modality: PSMA PET/CT | tracer: 68Ga-PSMA | view: axial | PET matrix: 256×256
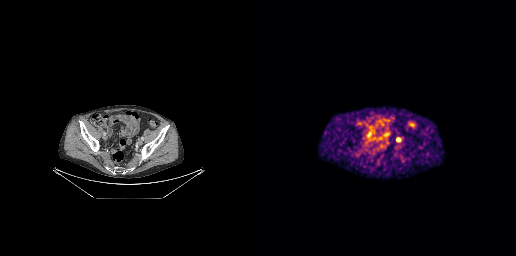
Coordinates are pixels of the whole 516×256 image, on the PET (right) panel. Small PSMA-avid focus (2 to 4 PET voxels across) near (center x, center y): (398, 139).